Technique: Left: CT. Right: PSMA PET, same axial level, 18F-PSMA tracer. slice position z = -1388 mm.
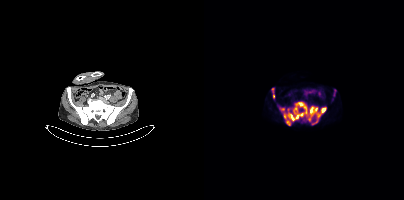
Findings: Coordinates are pixels of the whole 404×200 image, on the PET (right) panel. PSMA-avid tumor lesion bounding boxes (x0,y0,x1,y1): [279,102,326,125] [271,88,274,98] [333,89,336,96].